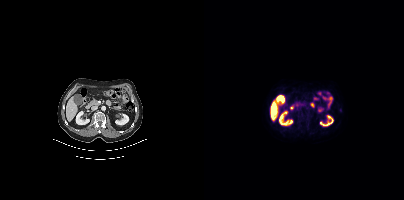
modality: PSMA PET/CT | tracer: [18F]PSMA-1007 | view: axial
No PSMA-avid tumor lesions on this slice.